modality: PSMA PET/CT | tracer: 18F-PSMA | view: axial | PET matrix: 200×200
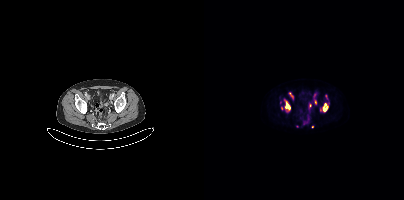
Coordinates are pixels of the whole 404×200 image, on the PET (right) panel. (showing 9 of 12 foci) PSMA-avid tumor lesion bounding boxes (x1, y1, x2, y2): x1=323 y1=103 x2=327 y2=111 | x1=285 y1=101 x2=290 y2=109 | x1=314 y1=99 x2=316 y2=104 | x1=289 y1=92 x2=293 y2=99. Small PSMA-avid foci (2 to 4 PET voxels across) near (center x, center y): (326, 96) | (314, 95) | (310, 105) | (320, 110) | (280, 102).